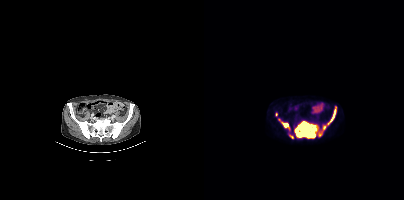
{"modality":"PSMA PET/CT","view":"axial","tracer":"18F-PSMA","image_size":[404,200],"boxes_on":"pet_panel","coord_format":"x0,y0,x1,y1","lesion_bboxes":[[294,107,336,137],[278,119,289,129]],"small_foci_centers":[[291,136],[276,114]]}